Two-panel axial: CT | PSMA PET, [18F]PSMA-1007 tracer. Acquired on Siemens Biograph mCT Flow 20. Slice position z = 256 mm.
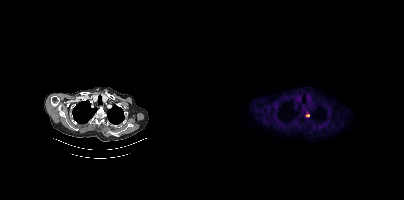
Coordinates are pixels of the whole 404×200 image, on the PET (right) panel. Small PSMA-avid focus (2 to 4 PET voxels across) near (center x, center y): (307, 115).